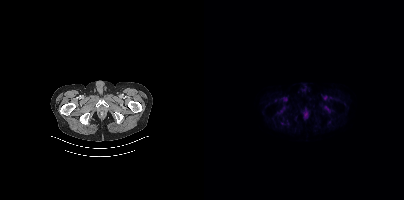
{"image_size":[404,200],"boxes_on":"pet_panel","coord_format":"x0,y0,x1,y1","psma_avid_lesions":false,"modality":"PSMA PET/CT","view":"axial","tracer":"[18F]PSMA-1007"}